- Paired axial CT (left) and PSMA PET (right), [18F]PSMA-1007 tracer
- PET matrix 200×200, 4.1 mm in-plane voxel size
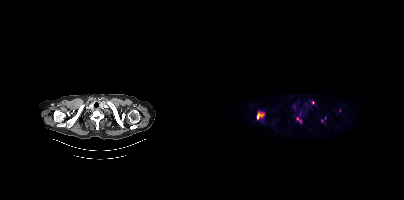
Findings: Coordinates are pixels of the whole 404×200 image, on the PET (right) panel. (showing 6 of 7 foci) PSMA-avid tumor lesion bounding boxes (x0,y0,x1,y1): [256,111,264,119], [296,117,301,122]. Small PSMA-avid foci (2 to 4 PET voxels across) near (center x, center y): (300, 113), (312, 102), (339, 110), (321, 120).